- Left: CT. Right: PSMA PET, same axial level, 18F-PSMA tracer
- acquired on Siemens Biograph mCT Flow 20
- slice position z = -1418 mm
- PET matrix 200×200, 4.1 mm in-plane voxel size
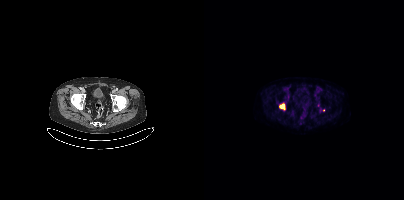
Findings: Coordinates are pixels of the whole 404×200 image, on the PET (right) panel. (showing 1 of 2 foci) PSMA-avid tumor lesion bounding box (x0, y0)-(x1, y1): (279, 103)-(284, 109).